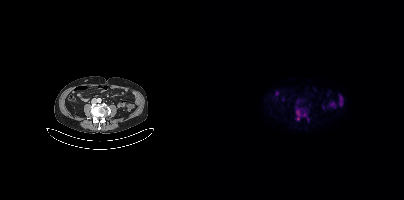
Coordinates are pixels of the whole 404×200 image, on the PET (right) panel. (showing 2 of 3 foci) PSMA-avid tumor lesion bounding box (x1, y1, x2, y2): x1=296 y1=109 x2=300 y2=120. Small PSMA-avid focus (2 to 4 PET voxels across) near (center x, center y): (304, 114).